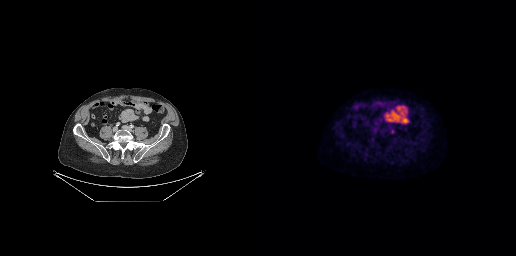
Two-panel axial: CT | PSMA PET, 18F-PSMA tracer. PET matrix 256×256, 2.7 mm in-plane voxel size. Coordinates are pixels of the whole 516×256 image, on the PET (right) panel. PSMA-avid tumor lesion bounding box (x1, y1, x2, y2): x1=389 y1=126 x2=394 y2=133.